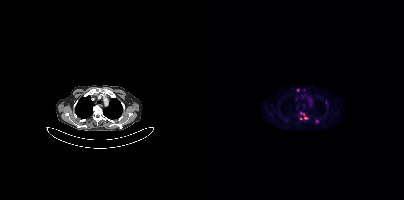
Findings: Coordinates are pixels of the whole 404×200 image, on the PET (right) panel. (showing 4 of 5 foci) PSMA-avid tumor lesion bounding box (x1, y1, x2, y2): x1=300 y1=112 x2=306 y2=119. Small PSMA-avid foci (2 to 4 PET voxels across) near (center x, center y): (317, 121); (300, 118); (297, 89).
Technique: Left: CT. Right: PSMA PET, same axial level, 18F-PSMA tracer.